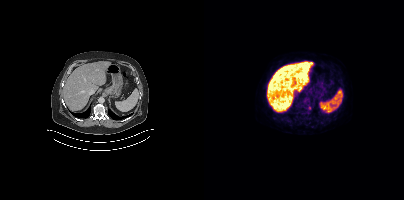
{"image_size":[404,200],"boxes_on":"pet_panel","coord_format":"x0,y0,x1,y1","lesion_bboxes":[[306,106,311,110]],"modality":"PSMA PET/CT","view":"axial","tracer":"[18F]PSMA-1007"}